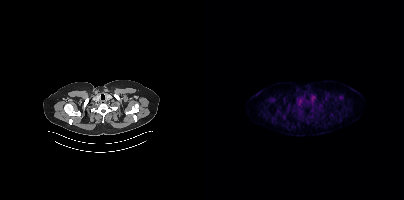
modality: PSMA PET/CT | tracer: 18F-PSMA | view: axial | PET matrix: 200×200
No tumor lesions annotated on this slice.